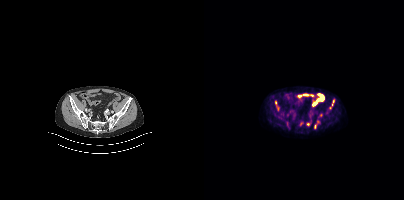
{"modality":"PSMA PET/CT","view":"axial","tracer":"18F-PSMA","image_size":[404,200],"boxes_on":"pet_panel","coord_format":"x0,y0,x1,y1","partial":true,"lesion_bboxes":[[329,99,334,109]],"small_foci_centers":[[275,102],[308,124]]}